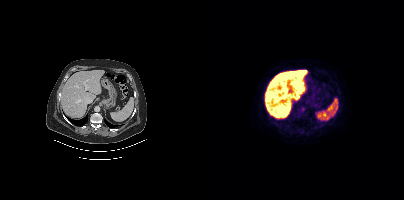
{"modality":"PSMA PET/CT","view":"axial","tracer":"18F","image_size":[404,200],"boxes_on":"pet_panel","coord_format":"x0,y0,x1,y1","psma_avid_lesions":false}